modality: PSMA PET/CT | tracer: 18F-PSMA | view: axial
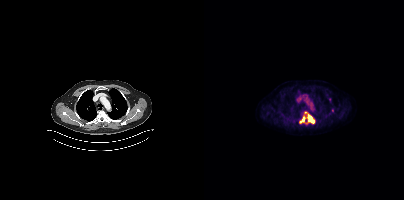
Coordinates are pixels of the whole 404×200 image, on the PET (right) panel. (showing 2 of 3 foci) PSMA-avid tumor lesion bounding box (x0,y0,x1,y1): [300,112,315,123]. Small PSMA-avid focus (2 to 4 PET voxels across) near (center x, center y): (332, 110).